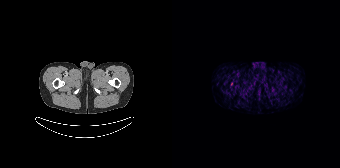
Two-panel axial: CT | PSMA PET, 68Ga-PSMA tracer. Acquired on Siemens Biograph 64-4R TruePoint. Slice 33 of 195. PET matrix 168×168, 4.1 mm in-plane voxel size. No tumor lesions annotated on this slice.